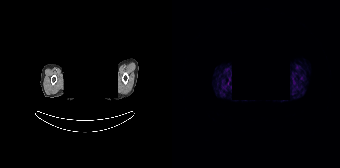
An anonymization step blacked out a rectangle over the head in this scan. Left: CT. Right: PSMA PET, same axial level, 68Ga tracer. Acquired on Siemens Biograph 64-4R TruePoint. Slice 178 of 195. PET matrix 168×168, 4.1 mm in-plane voxel size. This slice has no annotated PSMA-avid lesion.